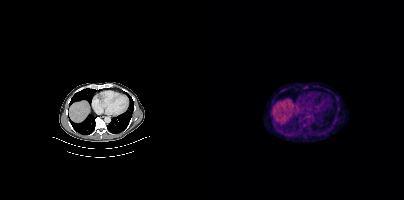
Coordinates are pixels of the whole 404×200 image, on the PET (right) panel. PSMA-avid tumor lesion bounding boxes (x0,y0,x1,y1): [298,118,302,122], [302,124,306,128]. Left: CT. Right: PSMA PET, same axial level, [18F]PSMA-1007 tracer. Slice 279 of 448.